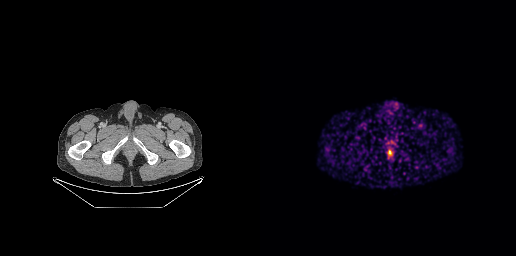
{"modality":"PSMA PET/CT","view":"axial","tracer":"[68Ga]Ga-PSMA-11","image_size":[516,256],"boxes_on":"pet_panel","coord_format":"x0,y0,x1,y1","psma_avid_lesions":false}